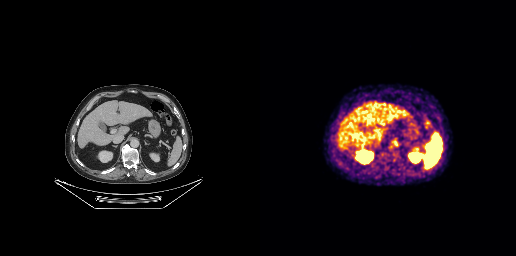
Paired axial CT (left) and PSMA PET (right), [18F]PSMA-1007 tracer. Acquired on GE Discovery 690. Slice 147 of 263. Negative for PSMA-avid disease on this slice.